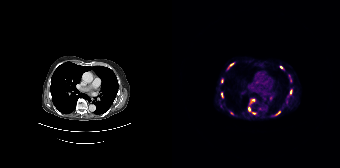
{"modality":"PSMA PET/CT","view":"axial","tracer":"68Ga","image_size":[340,168],"boxes_on":"pet_panel","coord_format":"x0,y0,x1,y1","partial":true,"lesion_bboxes":[[276,111,280,114]],"small_foci_centers":[[249,108],[290,91],[281,67],[221,94],[253,100],[221,81],[231,64],[254,113]]}